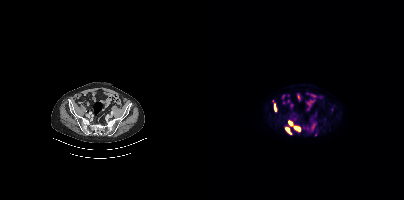
{"modality":"PSMA PET/CT","view":"axial","tracer":"18F-PSMA","image_size":[404,200],"boxes_on":"pet_panel","coord_format":"x0,y0,x1,y1","lesion_bboxes":[[285,127,291,134],[294,126,300,131],[274,103,276,110],[288,121,292,125]]}